- Left: CT. Right: PSMA PET, same axial level, 18F tracer
- acquired on Siemens Biograph mCT Flow 20
- PET matrix 200×200, 4.1 mm in-plane voxel size
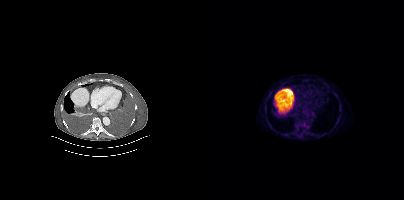
Findings: Coordinates are pixels of the whole 404×200 image, on the PET (right) panel. Small PSMA-avid foci (2 to 4 PET voxels across) near (center x, center y): (269, 95) (312, 114).